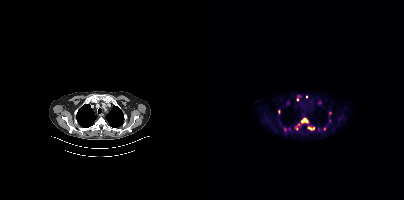
- Paired axial CT (left) and PSMA PET (right), 18F tracer
- acquired on Siemens Biograph mCT Flow 20
- slice 323 of 413
- PET matrix 200×200, 4.1 mm in-plane voxel size
Findings: Coordinates are pixels of the whole 404×200 image, on the PET (right) panel. (showing 7 of 10 foci) PSMA-avid tumor lesion bounding boxes (x0, y0)-(x1, y1): (301, 118)-(308, 123); (307, 126)-(314, 130). Small PSMA-avid foci (2 to 4 PET voxels across) near (center x, center y): (296, 128); (298, 124); (284, 129); (324, 128); (306, 96).